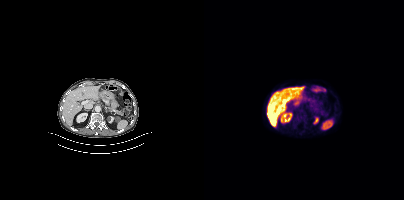
No tumor lesions annotated on this slice. Two-panel axial: CT | PSMA PET, 18F-PSMA tracer. Acquired on Siemens Biograph mCT Flow 20. Slice position z = -644 mm.